- Left: CT. Right: PSMA PET, same axial level, [18F]PSMA-1007 tracer
- slice 320 of 425
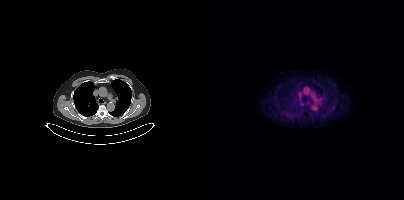
Findings: Coordinates are pixels of the whole 404×200 image, on the PET (right) panel. Small PSMA-avid focus (2 to 4 PET voxels across) near (center x, center y): (333, 107).